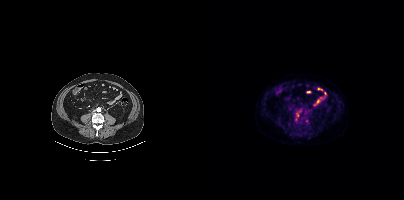
Coordinates are pixels of the whole 404×200 image, on the PET (right) panel. Small PSMA-avid foci (2 to 4 PET voxels across) near (center x, center y): (296, 119); (307, 121); (297, 114). Left: CT. Right: PSMA PET, same axial level, 18F tracer.